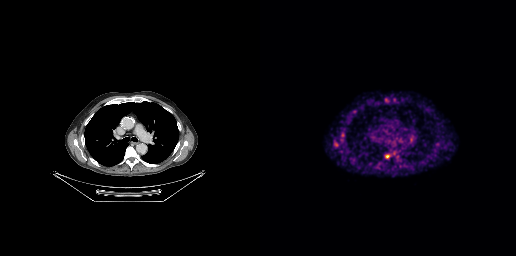
{"modality":"PSMA PET/CT","view":"axial","tracer":"68Ga-PSMA","image_size":[516,256],"boxes_on":"pet_panel","coord_format":"x0,y0,x1,y1","partial":true,"lesion_bboxes":[]}